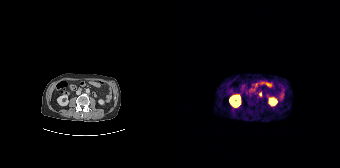
Technique: Paired axial CT (left) and PSMA PET (right), [68Ga]Ga-PSMA-11 tracer. acquired on Siemens Biograph 64-4R TruePoint.
Findings: Coordinates are pixels of the whole 340×168 image, on the PET (right) panel. Small PSMA-avid focus (2 to 4 PET voxels across) near (center x, center y): (260, 94).